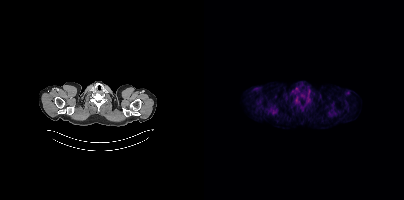
Left: CT. Right: PSMA PET, same axial level, [18F]PSMA-1007 tracer. Acquired on Siemens Biograph mCT Flow 20. Slice position z = 1748 mm. PET matrix 200×200, 4.1 mm in-plane voxel size. Only PSMA-avid lesion pieces thinner than 2 PET voxels on this slice (not listed).